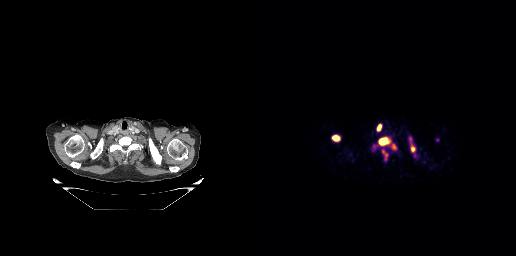
modality: PSMA PET/CT | tracer: 68Ga | view: axial | PET matrix: 256×256
Coordinates are pixels of the whole 516×256 image, on the PET (right) panel. (showing 4 of 5 foci) PSMA-avid tumor lesion bounding boxes (x1, y1, x2, y2): x1=379 y1=138 x2=387 y2=144; x1=332 y1=135 x2=339 y2=140; x1=411 y1=146 x2=415 y2=151. Small PSMA-avid focus (2 to 4 PET voxels across) near (center x, center y): (386, 154).